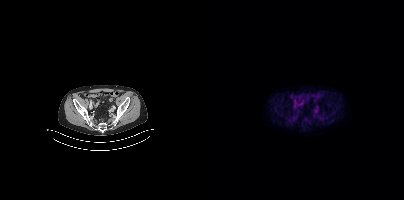
Two-panel axial: CT | PSMA PET, [18F]PSMA-1007 tracer. Acquired on Siemens Biograph mCT Flow 20. This slice has no annotated PSMA-avid lesion.